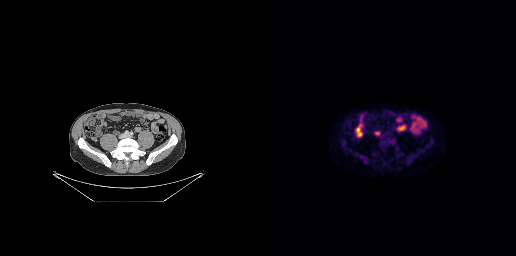
{"modality":"PSMA PET/CT","view":"axial","tracer":"18F-PSMA","image_size":[516,256],"boxes_on":"pet_panel","coord_format":"x0,y0,x1,y1","psma_avid_lesions":false}